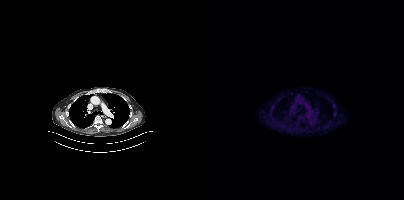
{"image_size":[404,200],"boxes_on":"pet_panel","coord_format":"x0,y0,x1,y1","partial":true,"lesion_bboxes":[],"small_foci_centers":[[327,125]],"modality":"PSMA PET/CT","view":"axial","tracer":"[18F]PSMA-1007"}